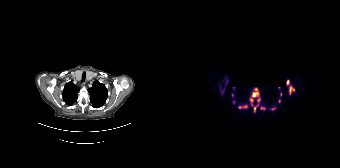
Paired axial CT (left) and PSMA PET (right), [18F]PSMA-1007 tracer. Acquired on Siemens Biograph 64-4R TruePoint. Slice position z = -844 mm. De-identified by setting a rectangular region to black. Coordinates are pixels of the whole 340×168 image, on the PET (right) panel. (showing 14 of 15 foci) PSMA-avid tumor lesion bounding boxes (x0, y0)-(x1, y1): (250, 88)-(259, 102) | (289, 86)-(294, 94) | (238, 105)-(247, 108) | (220, 86)-(224, 93) | (286, 80)-(289, 85) | (254, 105)-(258, 112) | (226, 80)-(228, 84). Small PSMA-avid foci (2 to 4 PET voxels across) near (center x, center y): (258, 99) | (262, 108) | (279, 100) | (280, 94) | (233, 88) | (273, 108) | (251, 104).